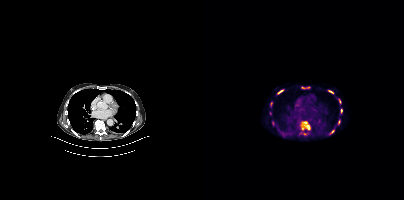
Paired axial CT (left) and PSMA PET (right), 18F-PSMA tracer. Slice position z = -424 mm. PET matrix 200×200, 4.1 mm in-plane voxel size. Coordinates are pixels of the whole 404×200 image, on the PET (right) panel. (showing 10 of 11 foci) PSMA-avid tumor lesion bounding boxes (x0,y0,x1,y1): [300,121,310,130] [301,86,310,89] [277,89,284,94] [328,90,333,94] [340,109,342,113] [338,120,340,124] [338,99,341,103] [330,130,334,134] [270,102,272,106]. Small PSMA-avid focus (2 to 4 PET voxels across) near (center x, center y): (304, 133).